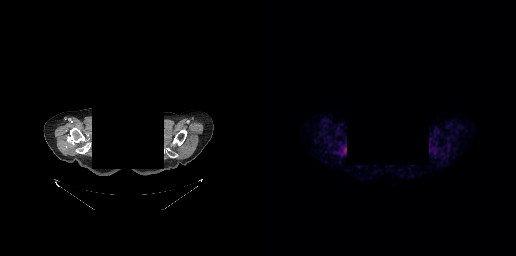
Negative for PSMA-avid disease on this slice.
The face region was removed for patient privacy by blanking a rectangle over the head.